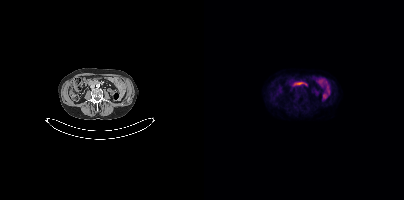
Technique: Two-panel axial: CT | PSMA PET, 18F-PSMA tracer. PET matrix 200×200, 4.1 mm in-plane voxel size.
Findings: This slice has no annotated PSMA-avid lesion.